Privacy masking over the head, with the pixels inside a rectangle set to black. Paired axial CT (left) and PSMA PET (right), 18F tracer. Slice 387 of 395.
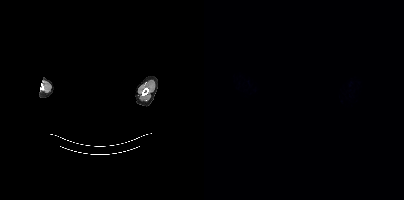
This slice has no annotated PSMA-avid lesion.